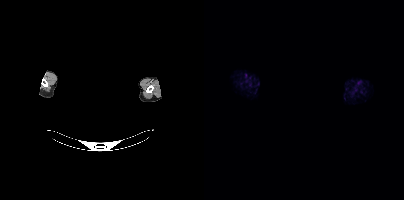
- a rectangle over the head was blacked out to remove identifiable facial features
- Two-panel axial: CT | PSMA PET, 18F-PSMA tracer
- slice position z = 1850 mm
- PET matrix 200×200, 4.1 mm in-plane voxel size
Findings: This slice has no annotated PSMA-avid lesion.